An anonymization step blacked out a rectangle over the head in this scan.
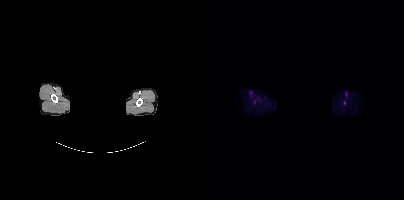
Coordinates are pixels of the whole 404×200 image, on the PET (right) panel. Small PSMA-avid focus (2 to 4 PET voxels across) near (center x, center y): (344, 102).